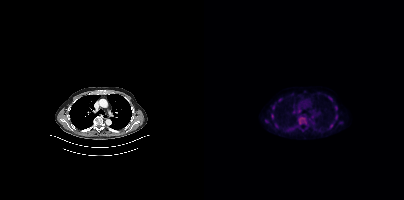
- Paired axial CT (left) and PSMA PET (right), 18F tracer
- PET matrix 200×200, 4.1 mm in-plane voxel size
Findings: Coordinates are pixels of the whole 404×200 image, on the PET (right) panel. (showing 7 of 9 foci) PSMA-avid tumor lesion bounding boxes (x1, y1, x2, y2): x1=298 y1=116 x2=305 y2=123 / x1=335 y1=106 x2=337 y2=110 / x1=271 y1=114 x2=273 y2=118. Small PSMA-avid foci (2 to 4 PET voxels across) near (center x, center y): (331, 98) / (273, 107) / (266, 121) / (334, 120).